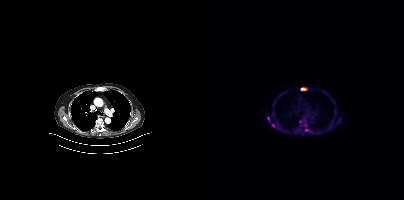
{"modality":"PSMA PET/CT","view":"axial","tracer":"18F-PSMA","image_size":[404,200],"boxes_on":"pet_panel","coord_format":"x0,y0,x1,y1","lesion_bboxes":[[301,88,306,90],[299,120,304,123]],"small_foci_centers":[[268,118],[273,125],[306,129],[305,125],[327,128]]}